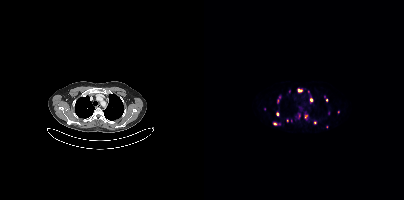
{"image_size":[404,200],"boxes_on":"pet_panel","coord_format":"x0,y0,x1,y1","partial":true,"lesion_bboxes":[[324,95,327,101],[304,114,307,119],[298,89,302,91]],"small_foci_centers":[[311,99],[277,100],[328,112],[315,122],[289,91],[308,91],[277,114],[275,123],[264,109],[287,120],[291,120],[338,111]],"modality":"PSMA PET/CT","view":"axial","tracer":"68Ga"}